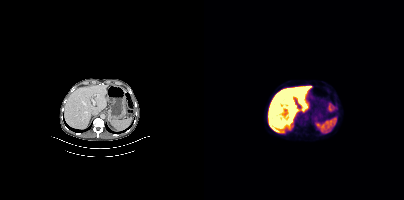
- Paired axial CT (left) and PSMA PET (right), 18F tracer
- acquired on Siemens Biograph mCT Flow 20
- PET matrix 200×200, 4.1 mm in-plane voxel size
Findings: Coordinates are pixels of the whole 404×200 image, on the PET (right) panel. Small PSMA-avid focus (2 to 4 PET voxels across) near (center x, center y): (306, 110).